- Paired axial CT (left) and PSMA PET (right), [18F]PSMA-1007 tracer
- acquired on Siemens Biograph mCT Flow 20
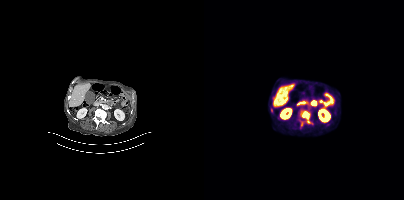
Findings: Coordinates are pixels of the whole 404×200 image, on the PET (right) panel. PSMA-avid tumor lesion bounding box (x1, y1, x2, y2): x1=298 y1=112 x2=310 y2=128.